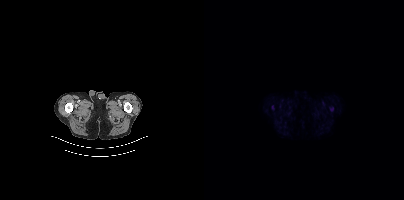
Coordinates are pixels of the whole 404×200 image, on the PET (right) panel. Small PSMA-avid focus (2 to 4 PET voxels across) near (center x, center y): (332, 109).